modality: PSMA PET/CT | tracer: [18F]PSMA-1007 | view: axial
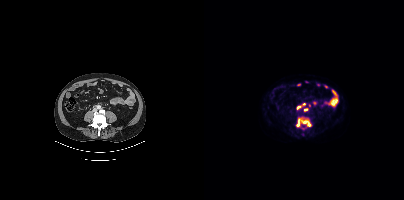
Coordinates are pixels of the whole 404×200 image, on the PET (right) panel. (showing 3 of 4 foci) PSMA-avid tumor lesion bounding boxes (x1, y1, x2, y2): x1=296 y1=118 x2=311 y2=126 | x1=297 y1=103 x2=305 y2=109 | x1=304 y1=108 x2=308 y2=111.